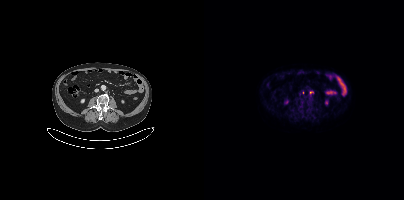
No PSMA-avid tumor lesions on this slice.
modality: PSMA PET/CT | tracer: 18F | view: axial | PET matrix: 200×200